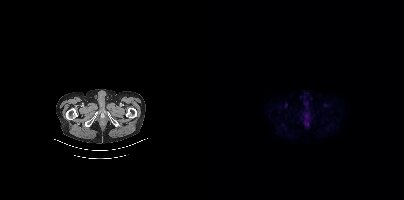
modality: PSMA PET/CT | tracer: 18F | view: axial
Negative for PSMA-avid disease on this slice.